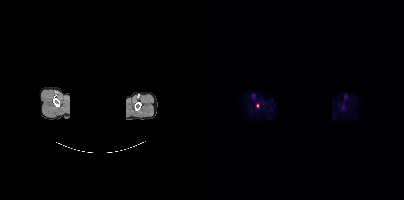
{"modality":"PSMA PET/CT","view":"axial","tracer":"[18F]PSMA-1007","image_size":[404,200],"boxes_on":"pet_panel","coord_format":"x0,y0,x1,y1","lesion_bboxes":[],"small_foci_centers":[[257,105]],"de-identification":"rectangular block over head set to black"}